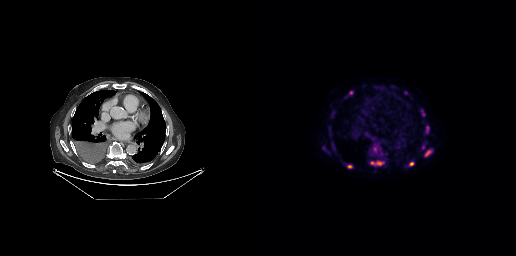
- Two-panel axial: CT | PSMA PET, 18F tracer
- acquired on GE Discovery 690
Findings: Coordinates are pixels of the whole 516×256 image, on the PET (right) panel. (showing 9 of 10 foci) PSMA-avid tumor lesion bounding boxes (x0, y0)-(x1, y1): (370, 161)-(383, 165) | (409, 161)-(414, 166) | (425, 150)-(430, 156) | (427, 126)-(428, 131). Small PSMA-avid foci (2 to 4 PET voxels across) near (center x, center y): (349, 166) | (351, 92) | (374, 149) | (423, 114) | (323, 147).